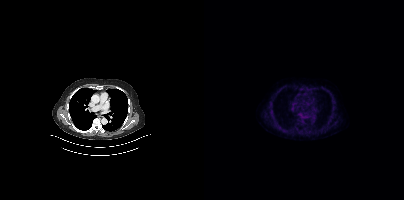
{"modality":"PSMA PET/CT","view":"axial","tracer":"18F","image_size":[404,200],"boxes_on":"pet_panel","coord_format":"x0,y0,x1,y1","psma_avid_lesions":false}